Left: CT. Right: PSMA PET, same axial level, 18F-PSMA tracer. Slice position z = -645 mm. PET matrix 256×256, 2.7 mm in-plane voxel size.
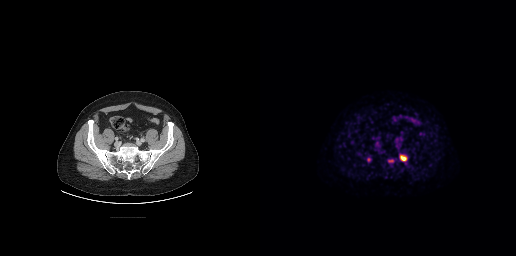
Coordinates are pixels of the whole 516×256 image, on the PET (right) panel. PSMA-avid tumor lesion bounding boxes (x0, y0)-(x1, y1): (399, 154)-(407, 161) | (388, 159)-(393, 162). Small PSMA-avid focus (2 to 4 PET voxels across) near (center x, center y): (369, 159).